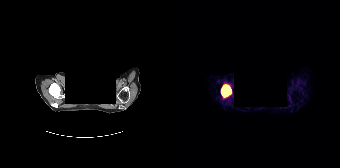
Head region blanked for anonymization (face removed).
Coordinates are pixels of the whole 340×168 image, on the PET (right) panel. PSMA-avid tumor lesion bounding box (x0,y0,x1,y1): [221,85,231,96].